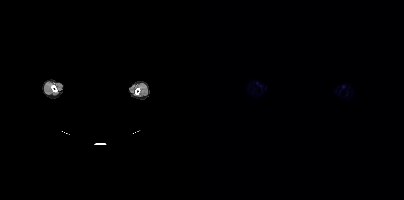
Left: CT. Right: PSMA PET, same axial level, 18F tracer. Slice 385 of 391. Any black rectangle over the head is a privacy mask, not anatomy. This slice has no annotated PSMA-avid lesion.